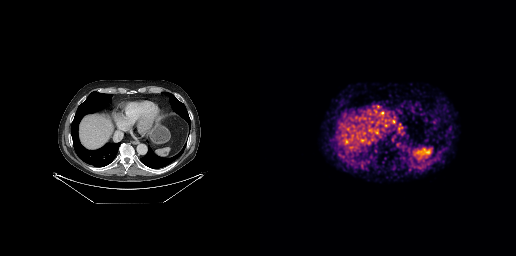
{"modality":"PSMA PET/CT","view":"axial","tracer":"[68Ga]Ga-PSMA-11","image_size":[516,256],"boxes_on":"pet_panel","coord_format":"x0,y0,x1,y1","lesion_bboxes":[[425,149,431,155]]}